The head region is masked for de-identification.
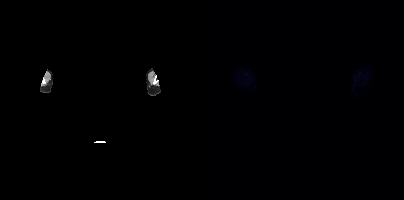
No tumor lesions annotated on this slice.